Part of this slice was blanked for de-identification. Two-panel axial: CT | PSMA PET, [18F]PSMA-1007 tracer. Acquired on Siemens Biograph mCT Flow 20.
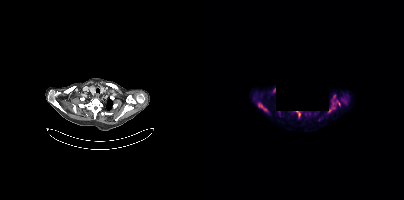
Coordinates are pixels of the whole 404×200 image, on the PET (right) panel. PSMA-avid tumor lesion bounding boxes (x0,y0,x1,y1): [262,106,267,111] [328,107,334,112] [337,101,340,105]. Small PSMA-avid focus (2 to 4 PET voxels across) near (center x, center y): (333, 103).